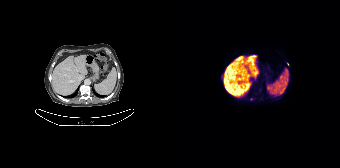
Coordinates are pixels of the whole 340×168 image, on the PET (right) panel. (showing 1 of 2 foci) Small PSMA-avid focus (2 to 4 PET voxels across) near (center x, center y): (287, 64). Paired axial CT (left) and PSMA PET (right), 18F tracer. Slice 90 of 165. PET matrix 168×168, 4.1 mm in-plane voxel size.